- Paired axial CT (left) and PSMA PET (right), 18F-PSMA tracer
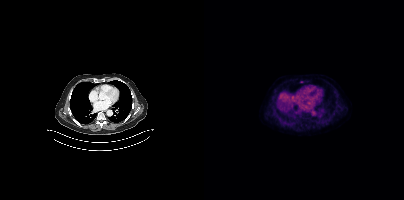
Findings: Coordinates are pixels of the whole 404×200 image, on the PET (right) panel. Small PSMA-avid focus (2 to 4 PET voxels across) near (center x, center y): (301, 81).